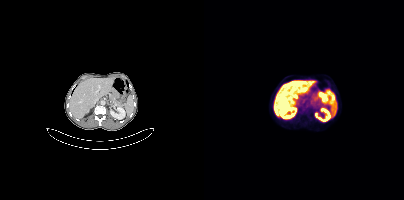
Coordinates are pixels of the whole 404×200 image, on the PET (right) panel. PSMA-avid tumor lesion bounding box (x1, y1, x2, y2): x1=300 y1=106 x2=306 y2=112.